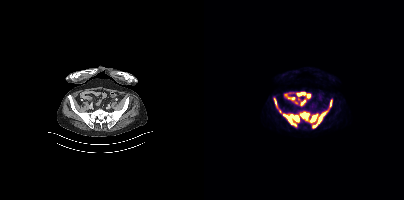
Left: CT. Right: PSMA PET, same axial level, [18F]PSMA-1007 tracer.
Coordinates are pixels of the whole 404×200 image, on the PET (right) panel. PSMA-avid tumor lesion bounding boxes:
| # | x0 | y0 | x1 | y1 |
|---|---|---|---|---|
| 1 | 283 | 114 | 298 | 125 |
| 2 | 300 | 112 | 309 | 119 |
| 3 | 318 | 109 | 328 | 123 |
| 4 | 311 | 114 | 317 | 122 |
| 5 | 312 | 125 | 316 | 128 |
| 6 | 330 | 100 | 332 | 106 |
| 7 | 275 | 100 | 276 | 105 |
Small PSMA-avid focus (2 to 4 PET voxels across) near (center x, center y): (280, 111).